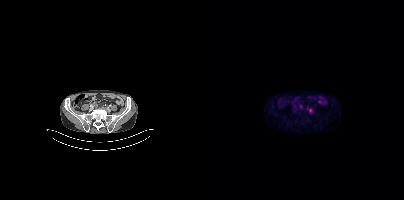
- Paired axial CT (left) and PSMA PET (right), 18F-PSMA tracer
- slice position z = -1415 mm
- PET matrix 200×200, 4.1 mm in-plane voxel size
Findings: Coordinates are pixels of the whole 404×200 image, on the PET (right) panel. (showing 1 of 2 foci) Small PSMA-avid focus (2 to 4 PET voxels across) near (center x, center y): (310, 110).